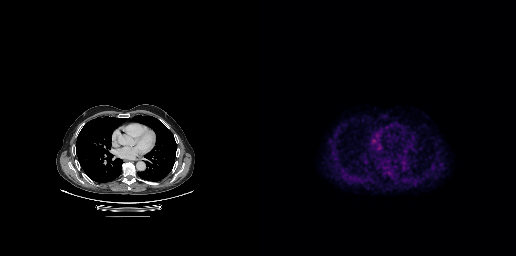
Findings: Coordinates are pixels of the whole 516×256 image, on the PET (right) panel. PSMA-avid tumor lesion bounding box (x0,y0,x1,y1): [386,170,392,176].
Technique: Left: CT. Right: PSMA PET, same axial level, [18F]PSMA-1007 tracer. slice position z = -249 mm.